Paired axial CT (left) and PSMA PET (right), 18F tracer. Slice position z = -983 mm. PET matrix 200×200, 4.1 mm in-plane voxel size. Head region blanked for anonymization (face removed).
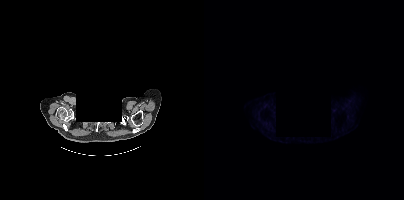
No PSMA-avid tumor lesions on this slice.